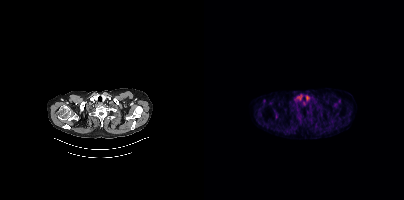
Paired axial CT (left) and PSMA PET (right), [18F]PSMA-1007 tracer. PET matrix 200×200, 4.1 mm in-plane voxel size. Negative for PSMA-avid disease on this slice.